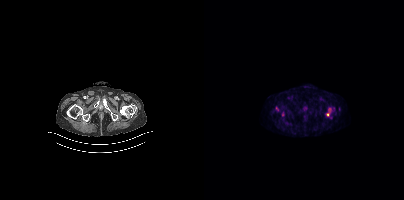
modality: PSMA PET/CT | tracer: 18F | view: axial
Coordinates are pixels of the whole 404×200 image, on the PET (right) panel. PSMA-avid tumor lesion bounding boxes (x0, y0)-(x1, y1): (326, 108)-(331, 116) | (276, 106)-(278, 111).